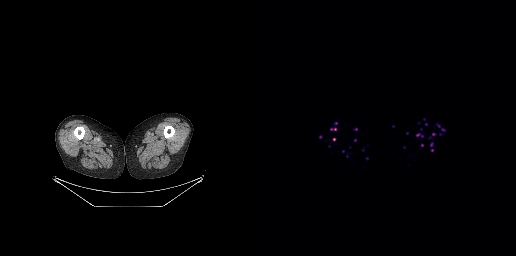
{"modality":"PSMA PET/CT","view":"axial","tracer":"18F-PSMA","image_size":[516,256],"boxes_on":"pet_panel","coord_format":"x0,y0,x1,y1","psma_avid_lesions":false}